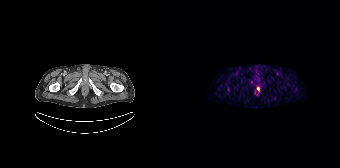
Paired axial CT (left) and PSMA PET (right), [68Ga]Ga-PSMA-11 tracer. Coordinates are pixels of the whole 340×168 image, on the PET (right) panel. (showing 1 of 2 foci) Small PSMA-avid focus (2 to 4 PET voxels across) near (center x, center y): (258, 88).